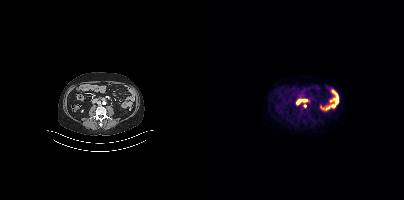
Findings: Coordinates are pixels of the whole 404×200 image, on the PET (right) panel. Small PSMA-avid focus (2 to 4 PET voxels across) near (center x, center y): (304, 105).
Technique: Paired axial CT (left) and PSMA PET (right), [18F]PSMA-1007 tracer. acquired on Siemens Biograph mCT Flow 20. slice position z = -810 mm. PET matrix 200×200, 4.1 mm in-plane voxel size.